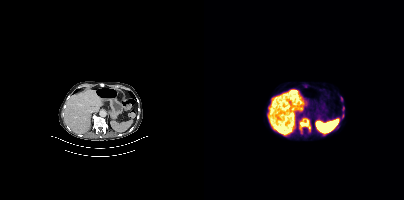
Left: CT. Right: PSMA PET, same axial level, 18F tracer. Acquired on Siemens Biograph mCT Flow 20. PET matrix 200×200, 4.1 mm in-plane voxel size. Coordinates are pixels of the whole 404×200 image, on the PET (right) panel. PSMA-avid tumor lesion bounding box (x0,y0,x1,y1): [299,118,310,131]. Small PSMA-avid foci (2 to 4 PET voxels across) near (center x, center y): (341, 98) (343, 108).